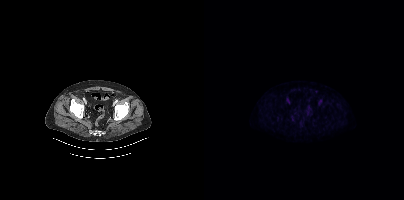
Technique: Paired axial CT (left) and PSMA PET (right), [18F]PSMA-1007 tracer. acquired on Siemens Biograph mCT Flow 20. slice 106 of 450. PET matrix 200×200, 4.1 mm in-plane voxel size.
Findings: No tumor lesions annotated on this slice.